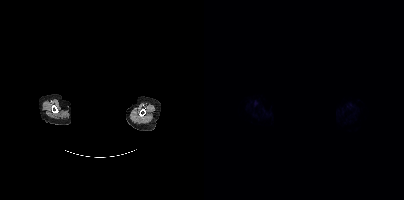
Technique: Paired axial CT (left) and PSMA PET (right), 18F-PSMA tracer. slice 373 of 389.
Note: An anonymization step blacked out a rectangle over the head in this scan.
Findings: No PSMA-avid tumor lesions on this slice.